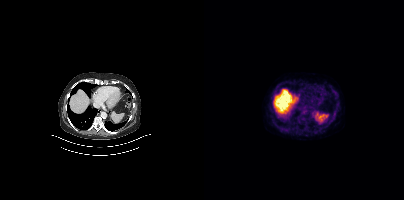
- Left: CT. Right: PSMA PET, same axial level, [18F]PSMA-1007 tracer
- acquired on Siemens Biograph mCT Flow 20
- PET matrix 200×200, 4.1 mm in-plane voxel size
Findings: This slice has no annotated PSMA-avid lesion.